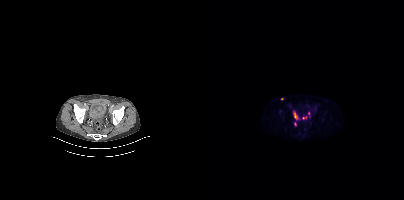
{"modality":"PSMA PET/CT","view":"axial","tracer":"18F-PSMA","image_size":[404,200],"boxes_on":"pet_panel","coord_format":"x0,y0,x1,y1","partial":true,"lesion_bboxes":[[293,111,298,119]],"small_foci_centers":[[295,124],[282,98],[308,113],[303,117]]}